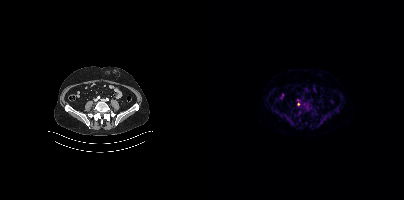
Coordinates are pixels of the whole 404×200 image, on the PET (right) panel. Small PSMA-avid focus (2 to 4 PET voxels across) near (center x, center y): (298, 104).